modality: PSMA PET/CT | tracer: 18F-PSMA | view: axial | PET matrix: 200×200
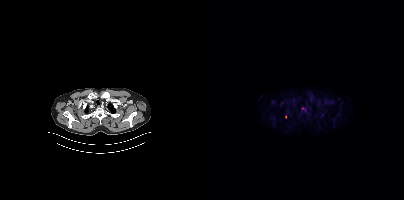
Coordinates are pixels of the whole 404×200 image, on the PET (right) panel. Small PSMA-avid focus (2 to 4 PET voxels across) near (center x, center y): (285, 116).